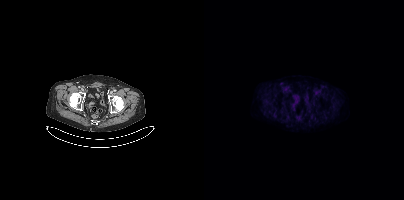
This slice has no annotated PSMA-avid lesion.